Paired axial CT (left) and PSMA PET (right), 18F tracer. Slice position z = -830 mm.
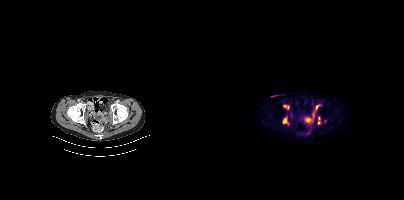
Coordinates are pixels of the whole 404×200 image, on the PET (right) panel. PSMA-avid tumor lesion bounding boxes (x0, y0)-(x1, y1): (282, 116)-(287, 123) | (283, 104)-(288, 109) | (316, 105)-(318, 109). Small PSMA-avid foci (2 to 4 PET voxels across) near (center x, center y): (308, 119) | (318, 118) | (318, 122).